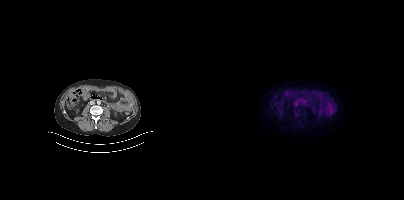
No PSMA-avid tumor lesions on this slice.